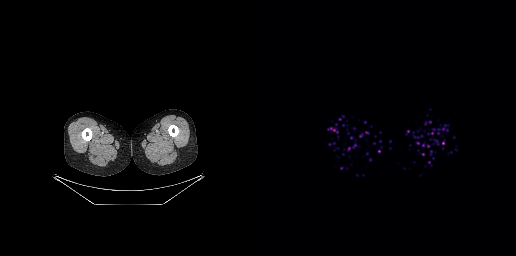
{"image_size":[516,256],"boxes_on":"pet_panel","coord_format":"x0,y0,x1,y1","psma_avid_lesions":false,"modality":"PSMA PET/CT","view":"axial","tracer":"18F"}